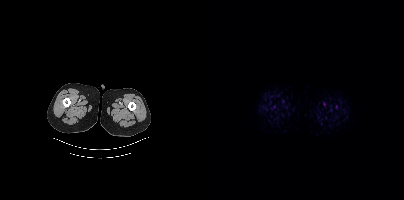
- Paired axial CT (left) and PSMA PET (right), 18F tracer
- PET matrix 200×200, 4.1 mm in-plane voxel size
Findings: Negative for PSMA-avid disease on this slice.